- Two-panel axial: CT | PSMA PET, 18F tracer
- acquired on Siemens Biograph mCT Flow 20
- slice position z = -596 mm
- PET matrix 200×200, 4.1 mm in-plane voxel size
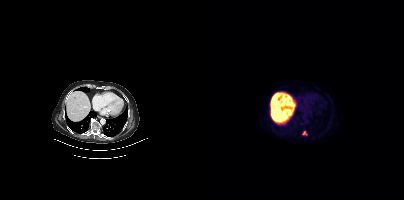
Findings: Coordinates are pixels of the whole 404×200 image, on the PET (right) panel. PSMA-avid tumor lesion bounding box (x0,y0,x1,y1): [302,131,307,135].